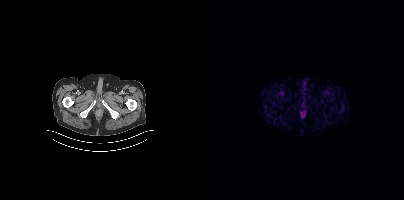
Two-panel axial: CT | PSMA PET, [68Ga]Ga-PSMA-11 tracer. Negative for PSMA-avid disease on this slice.